modality: PSMA PET/CT | tracer: 18F-PSMA | view: axial | PET matrix: 200×200
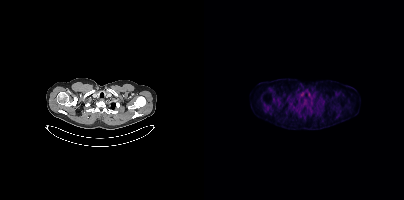
No tumor lesions annotated on this slice.